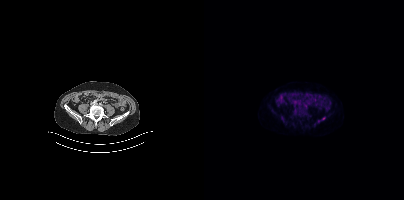
Coordinates are pixels of the whole 404×200 image, on the PET (right) panel. Small PSMA-avid focus (2 to 4 PET voxels across) near (center x, center y): (323, 118).